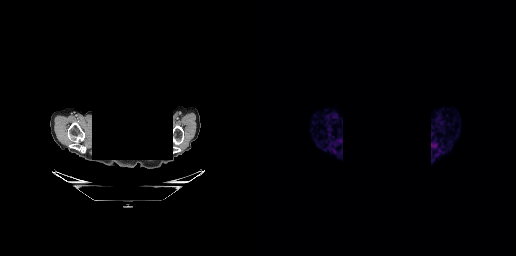
No PSMA-avid tumor lesions on this slice. An anonymization step blacked out a rectangle over the head in this scan. Left: CT. Right: PSMA PET, same axial level, 68Ga-PSMA tracer. Slice position z = -291 mm. PET matrix 256×256, 2.7 mm in-plane voxel size.